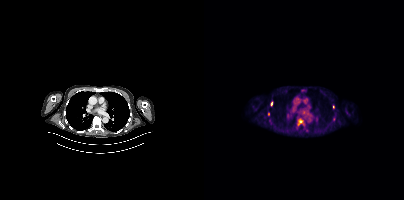
Coordinates are pixels of the whole 404×200 image, on the PET (right) panel. PSMA-avid tumor lesion bounding boxes:
| # | x0 | y0 | x1 | y1 |
|---|---|---|---|---|
| 1 | 298 | 119 | 302 | 124 |
Small PSMA-avid foci (2 to 4 PET voxels across) near (center x, center y): (271, 103); (333, 106).
Left: CT. Right: PSMA PET, same axial level, [18F]PSMA-1007 tracer.